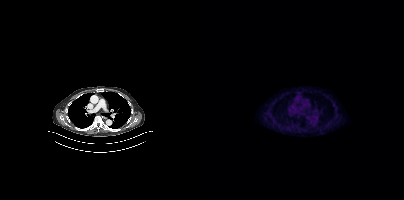
Paired axial CT (left) and PSMA PET (right), 18F tracer. PET matrix 200×200, 4.1 mm in-plane voxel size. Only PSMA-avid lesion pieces thinner than 2 PET voxels on this slice (not listed).